- Two-panel axial: CT | PSMA PET, [18F]PSMA-1007 tracer
- acquired on Siemens Biograph mCT Flow 20
- PET matrix 200×200, 4.1 mm in-plane voxel size
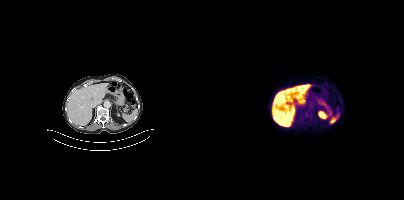
Findings: No tumor lesions annotated on this slice.